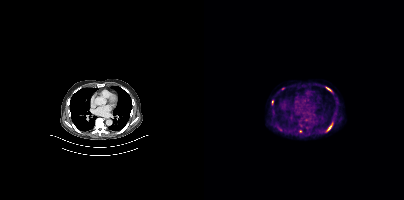
Technique: Two-panel axial: CT | PSMA PET, 18F-PSMA tracer. acquired on Siemens Biograph mCT Flow 20. PET matrix 200×200, 4.1 mm in-plane voxel size.
Findings: Coordinates are pixels of the whole 404×200 image, on the PET (right) panel. (showing 4 of 5 foci) PSMA-avid tumor lesion bounding boxes (x0, y0)-(x1, y1): (327, 123)-(332, 131) / (326, 87)-(331, 91) / (272, 100)-(273, 104). Small PSMA-avid focus (2 to 4 PET voxels across) near (center x, center y): (300, 131).